Two-panel axial: CT | PSMA PET, 18F tracer. PET matrix 200×200, 4.1 mm in-plane voxel size.
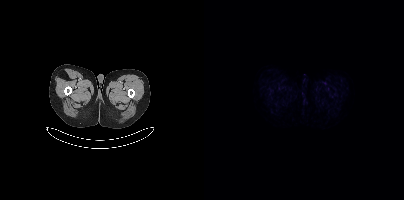
No PSMA-avid tumor lesions on this slice.